- Two-panel axial: CT | PSMA PET, 18F tracer
- acquired on Siemens Biograph mCT Flow 20
- slice 120 of 431
- PET matrix 200×200, 4.1 mm in-plane voxel size
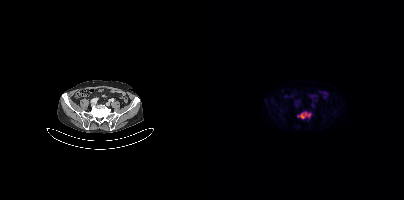
Findings: Coordinates are pixels of the whole 404×200 image, on the PET (right) panel. PSMA-avid tumor lesion bounding box (x0,y0,x1,y1): [297,111,311,118].